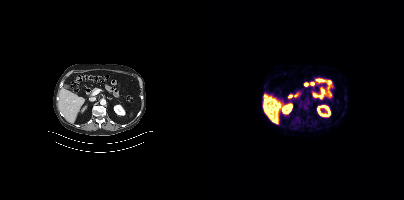
Paired axial CT (left) and PSMA PET (right), 18F tracer. Acquired on Siemens Biograph mCT Flow 20. Slice position z = -40 mm. PET matrix 200×200, 4.1 mm in-plane voxel size. No PSMA-avid tumor lesions on this slice.